modality: PSMA PET/CT | tracer: 18F-PSMA | view: axial | PET matrix: 200×200
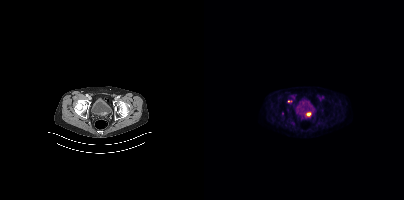
Coordinates are pixels of the whole 404×200 image, on the PET (right) panel. (showing 2 of 3 foci) Small PSMA-avid foci (2 to 4 PET voxels across) near (center x, center y): (308, 114), (288, 101).